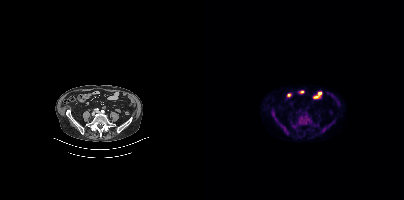
Two-panel axial: CT | PSMA PET, 18F-PSMA tracer. Acquired on Siemens Biograph mCT Flow 20. Slice position z = -1432 mm. PET matrix 200×200, 4.1 mm in-plane voxel size. Coordinates are pixels of the whole 404×200 image, on the PET (right) panel. PSMA-avid tumor lesion bounding boxes (x0,y0,x1,y1): [299,115,309,124] [275,119,286,132].